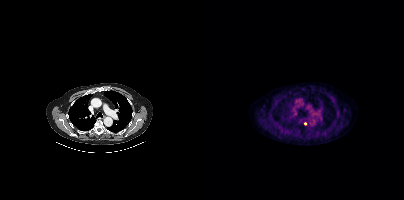
Coordinates are pixels of the whole 404×200 image, on the PET (right) panel. Small PSMA-avid focus (2 to 4 PET voxels across) near (center x, center y): (305, 123). Left: CT. Right: PSMA PET, same axial level, 18F tracer. Slice position z = -393 mm. PET matrix 200×200, 4.1 mm in-plane voxel size.